Left: CT. Right: PSMA PET, same axial level, 68Ga-PSMA tracer. Slice position z = -758 mm.
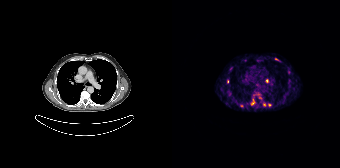
Coordinates are pixels of the whole 340×168 image, on the PET (right) panel. PSMA-avid tumor lesion bounding boxes (x0, y0)-(x1, y1): (251, 99)-(254, 104) / (275, 58)-(280, 61) / (288, 79)-(290, 83). Small PSMA-avid foci (2 to 4 PET voxels across) near (center x, center y): (267, 80) / (227, 81) / (241, 105) / (289, 86) / (264, 104) / (269, 104) / (260, 97).